Two-panel axial: CT | PSMA PET, 68Ga tracer. Acquired on GE Discovery 690. PET matrix 256×256, 2.7 mm in-plane voxel size.
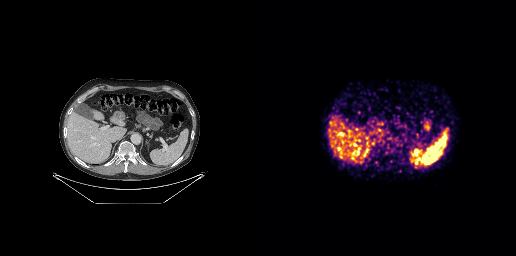
Coordinates are pixels of the whole 516×256 image, on the PET (right) panel. PSMA-avid tumor lesion bounding boxes:
| # | x0 | y0 | x1 | y1 |
|---|---|---|---|---|
| 1 | 418 | 152 | 423 | 157 |